- Paired axial CT (left) and PSMA PET (right), 18F tracer
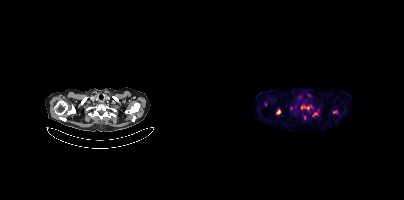
Findings: Coordinates are pixels of the whole 404×200 image, on the PET (right) panel. PSMA-avid tumor lesion bounding boxes (x0,y0,x1,y1): [301,105,312,109]; [276,109,280,114]. Small PSMA-avid foci (2 to 4 PET voxels across) near (center x, center y): (334, 112); (291, 108).